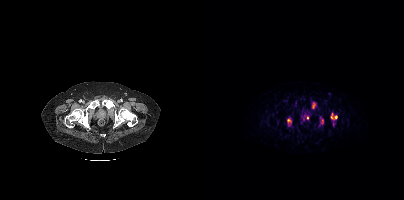
Coordinates are pixels of the whole 404×200 image, on the PET (right) panel. PSMA-avid tumor lesion bounding boxes (partial; 1 more focus not listed):
| # | x0 | y0 | x1 | y1 |
|---|---|---|---|---|
| 1 | 312 | 103 | 316 | 108 |
| 2 | 321 | 120 | 323 | 124 |
Small PSMA-avid foci (2 to 4 PET voxels across) near (center x, center y): (336, 117); (307, 117); (288, 120); (331, 117).
Paired axial CT (left) and PSMA PET (right), 68Ga-PSMA tracer. Acquired on Siemens Biograph mCT Flow 20. Slice position z = 299 mm. PET matrix 200×200, 4.1 mm in-plane voxel size.